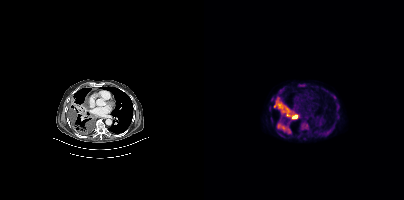
Findings: Coordinates are pixels of the whole 404×200 image, on the PET (right) panel. (showing 5 of 7 foci) PSMA-avid tumor lesion bounding boxes (x0, y0)-(x1, y1): (274, 98)-(289, 113) / (301, 121)-(308, 129) / (279, 125)-(289, 132) / (290, 112)-(297, 119). Small PSMA-avid focus (2 to 4 PET voxels across) near (center x, center y): (278, 124).
- Left: CT. Right: PSMA PET, same axial level, 18F tracer